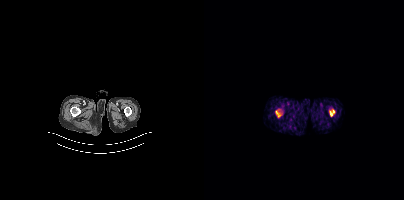
Only PSMA-avid lesion pieces thinner than 2 PET voxels on this slice (not listed).